modality: PSMA PET/CT | tracer: 18F-PSMA | view: axial | PET matrix: 200×200
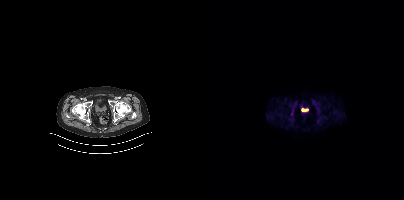
Coordinates are pixels of the whole 404×200 image, on the PET (right) panel. PSMA-avid tumor lesion bounding box (x1, y1, x2, y2): x1=302 y1=109 x2=307 y2=110.